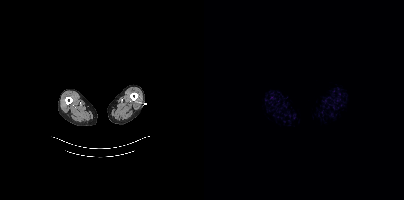
- Two-panel axial: CT | PSMA PET, [18F]PSMA-1007 tracer
- acquired on Siemens Biograph mCT Flow 20
Findings: This slice has no annotated PSMA-avid lesion.